modality: PSMA PET/CT | tracer: 18F | view: axial | PET matrix: 200×200 | de-identification: facial region redacted
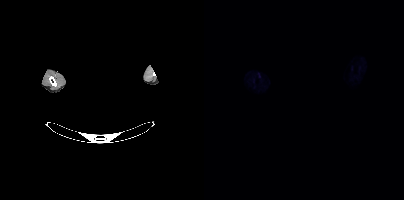
No PSMA-avid tumor lesions on this slice.